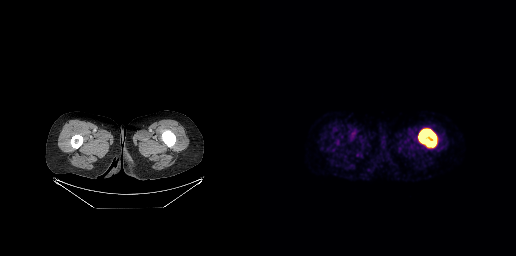
{"image_size":[516,256],"boxes_on":"pet_panel","coord_format":"x0,y0,x1,y1","lesion_bboxes":[[418,128,437,147]],"modality":"PSMA PET/CT","view":"axial","tracer":"[18F]PSMA-1007"}